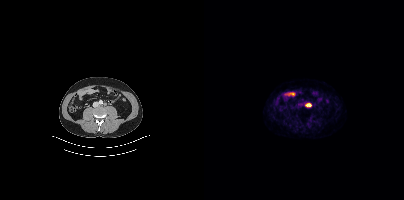
Coordinates are pixels of the whole 404×200 image, on the PET (right) panel. PSMA-avid tumor lesion bounding box (x1, y1, x2, y2): x1=306 y1=103 x2=311 y2=106. Left: CT. Right: PSMA PET, same axial level, 18F-PSMA tracer. Acquired on Siemens Biograph mCT Flow 20. Slice position z = -720 mm. PET matrix 200×200, 4.1 mm in-plane voxel size.